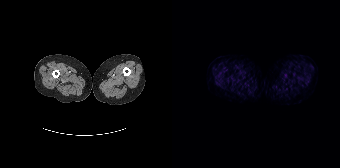
No PSMA-avid tumor lesions on this slice.